modality: PSMA PET/CT | tracer: [68Ga]Ga-PSMA-11 | view: axial | PET matrix: 168×168
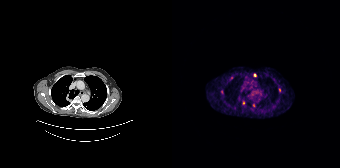
Coordinates are pixels of the whole 340×168 image, on the PET (right) panel. Small PSMA-avid foci (2 to 4 PET voxels across) near (center x, center y): (243, 102) | (221, 91) | (254, 74).